Paired axial CT (left) and PSMA PET (right), [18F]PSMA-1007 tracer. Slice 304 of 508.
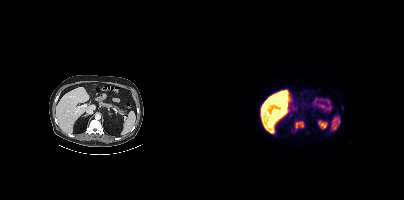
Coordinates are pixels of the whole 404×200 image, on the PET (right) panel. (showing 1 of 3 foci) PSMA-avid tumor lesion bounding box (x1, y1, x2, y2): x1=294 y1=121 x2=303 y2=131.